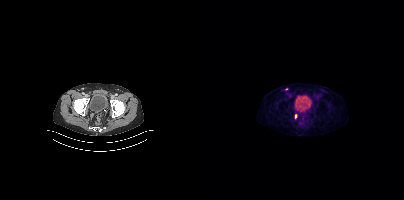
Paired axial CT (left) and PSMA PET (right), [18F]PSMA-1007 tracer. Coordinates are pixels of the whole 404×200 image, on the PET (right) panel. PSMA-avid tumor lesion bounding box (x0,y0,x1,y1): [295,114,296,118]. Small PSMA-avid focus (2 to 4 PET voxels across) near (center x, center y): (286, 89).